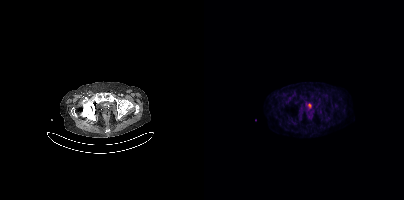
No tumor lesions annotated on this slice.
modality: PSMA PET/CT | tracer: 18F-PSMA | view: axial | PET matrix: 200×200